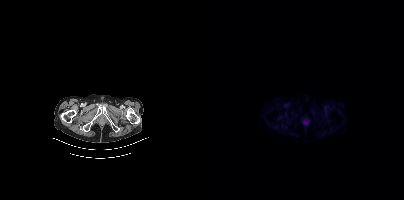
Negative for PSMA-avid disease on this slice.